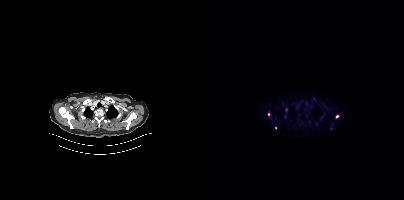
Coordinates are pixels of the whole 404×200 image, on the PET (right) panel. Small PSMA-avid foci (2 to 4 PET voxels across) near (center x, center y): (268, 114) | (337, 116) | (286, 109) | (275, 127).